modality: PSMA PET/CT | tracer: [18F]PSMA-1007 | view: axial | PET matrix: 200×200
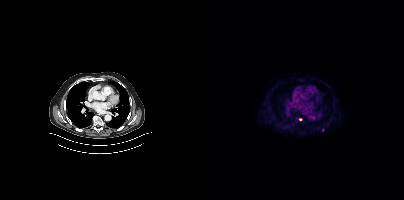
Coordinates are pixels of the whole 404×200 image, on the PET (right) panel. Small PSMA-avid foci (2 to 4 PET voxels across) near (center x, center y): (300, 119); (322, 129).